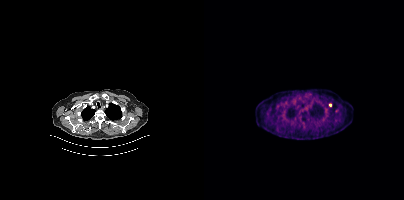
- Paired axial CT (left) and PSMA PET (right), 18F tracer
- slice 316 of 397
- PET matrix 200×200, 4.1 mm in-plane voxel size
Findings: Coordinates are pixels of the whole 404×200 image, on the PET (right) panel. Small PSMA-avid focus (2 to 4 PET voxels across) near (center x, center y): (330, 105).